- Two-panel axial: CT | PSMA PET, 18F tracer
- acquired on Siemens Biograph mCT Flow 20
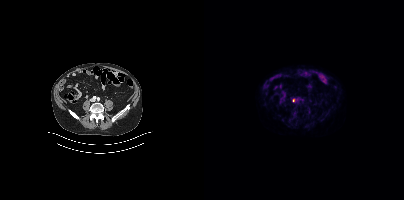
Findings: Coordinates are pixels of the whole 404×200 image, on the PET (right) panel. Small PSMA-avid focus (2 to 4 PET voxels across) near (center x, center y): (293, 100).